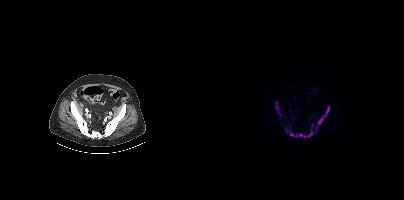
modality: PSMA PET/CT | tracer: 18F | view: axial
Coordinates are pixels of the whole 404×200 image, on the PET (right) panel. PSMA-avid tumor lesion bounding boxes (x1, y1, x2, y2): x1=285 y1=128 x2=313 y2=137; x1=316 y1=105 x2=329 y2=129; x1=275 y1=102 x2=279 y2=110; x1=312 y1=123 x2=313 y2=127. Small PSMA-avid foci (2 to 4 PET voxels across) near (center x, center y): (279, 113); (315, 131).